modality: PSMA PET/CT | tracer: 18F | view: axial | PET matrix: 200×200
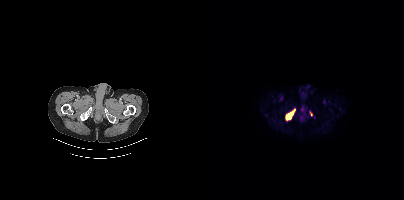
Coordinates are pixels of the whole 404×200 image, on the PET (right) panel. PSMA-avid tumor lesion bounding box (x0,y0,x1,y1): [286,109,295,119]. Small PSMA-avid focus (2 to 4 PET voxels across) near (center x, center y): (311, 113).